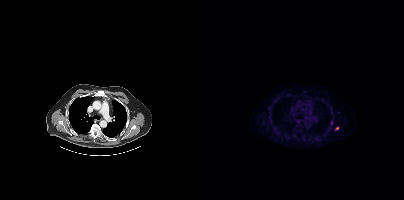
Coordinates are pixels of the whole 404×200 image, on the PET (right) panel. Small PSMA-avid focus (2 to 4 PET voxels across) near (center x, center y): (337, 128).